- Paired axial CT (left) and PSMA PET (right), 68Ga tracer
- PET matrix 256×256, 2.7 mm in-plane voxel size
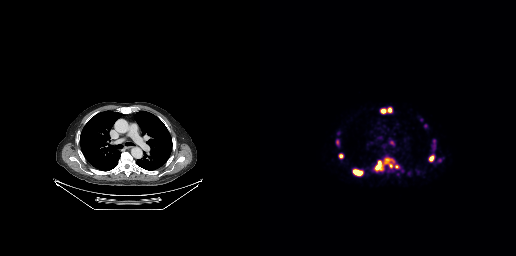
Findings: Coordinates are pixels of the whole 516×256 image, on the PET (right) panel. PSMA-avid tumor lesion bounding boxes (x1, y1, x2, y2): x1=353 y1=170 x2=362 y2=175; x1=376 y1=161 x2=381 y2=168; x1=429 y1=156 x2=433 y2=161; x1=395 y1=165 x2=399 y2=168; x1=339 y1=154 x2=342 y2=158. Small PSMA-avid foci (2 to 4 PET voxels across) near (center x, center y): (383, 110); (390, 165); (392, 142); (387, 161); (389, 109).